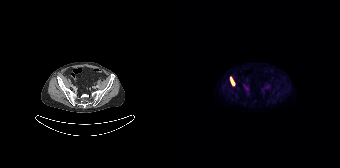
Coordinates are pixels of the whole 340×168 image, on the PET (right) panel. PSMA-avid tumor lesion bounding box (x0,y0,x1,y1): [230,76,235,86].